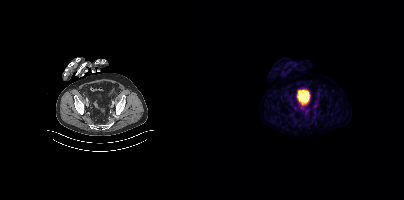
{"modality":"PSMA PET/CT","view":"axial","tracer":"[68Ga]Ga-PSMA-11","image_size":[404,200],"boxes_on":"pet_panel","coord_format":"x0,y0,x1,y1","psma_avid_lesions":false}